Technique: Left: CT. Right: PSMA PET, same axial level, [18F]PSMA-1007 tracer. acquired on Siemens Biograph mCT Flow 20.
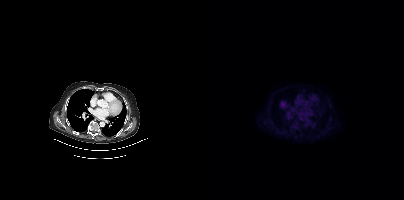
Findings: This slice has no annotated PSMA-avid lesion.